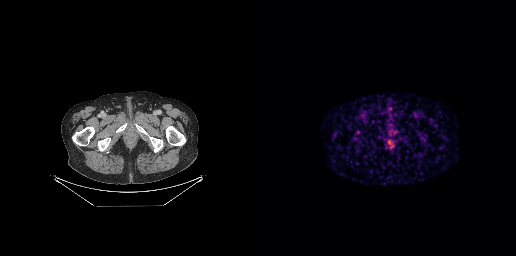
{"modality":"PSMA PET/CT","view":"axial","tracer":"[68Ga]Ga-PSMA-11","image_size":[516,256],"boxes_on":"pet_panel","coord_format":"x0,y0,x1,y1","lesion_bboxes":[[389,130,395,136]]}